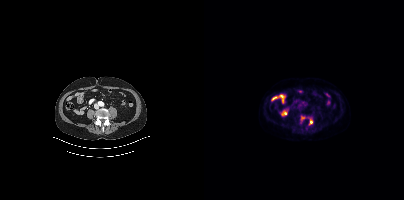
Coordinates are pixels of the whole 404×200 image, on the PET (right) panel. (showing 1 of 2 foci) Small PSMA-avid focus (2 to 4 PET voxels across) near (center x, center y): (311, 121).